- Two-panel axial: CT | PSMA PET, 68Ga tracer
- acquired on Siemens Biograph mCT Flow 20
- slice position z = -993 mm
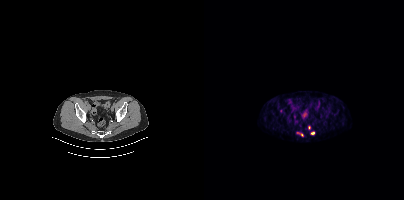
Findings: Coordinates are pixels of the whole 404×200 image, on the PET (right) panel. (showing 3 of 4 foci) Small PSMA-avid foci (2 to 4 PET voxels across) near (center x, center y): (312, 133) | (302, 135) | (309, 127).